Two-panel axial: CT | PSMA PET, 18F-PSMA tracer. Slice 71 of 299.
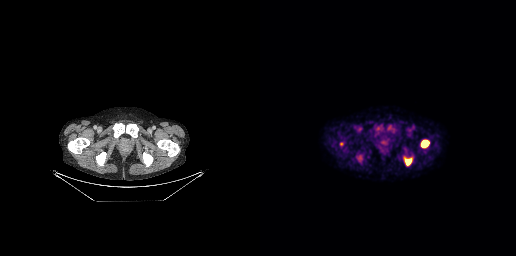
Coordinates are pixels of the whole 516×256 image, on the PET (right) panel. PSMA-avid tumor lesion bounding boxes (partial; 1 more focus not listed):
| # | x0 | y0 | x1 | y1 |
|---|---|---|---|---|
| 1 | 421 | 139 | 429 | 148 |
| 2 | 404 | 157 | 411 | 165 |